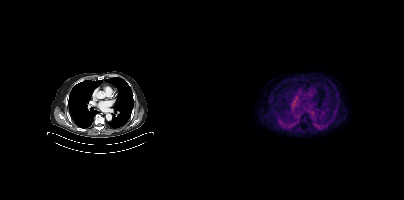
Coordinates are pixels of the whole 404×200 image, on the PET (right) panel. Small PSMA-avid focus (2 to 4 PET voxels across) near (center x, center y): (305, 121). Paired axial CT (left) and PSMA PET (right), [68Ga]Ga-PSMA-11 tracer. Acquired on Siemens Biograph mCT Flow 20.